modality: PSMA PET/CT | tracer: 18F-PSMA | view: axial | PET matrix: 200×200
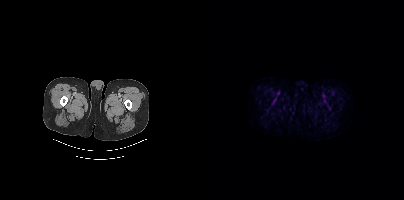
This slice has no annotated PSMA-avid lesion.